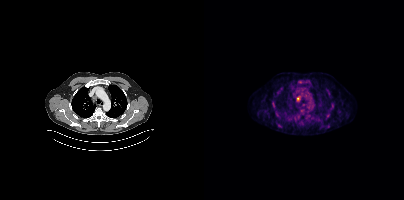
Two-panel axial: CT | PSMA PET, 18F-PSMA tracer. Acquired on Siemens Biograph mCT Flow 20. Slice position z = 1660 mm. Coordinates are pixels of the whole 404×200 image, on the PET (right) panel. (showing 4 of 5 foci) Small PSMA-avid foci (2 to 4 PET voxels across) near (center x, center y): (297, 97) | (302, 110) | (307, 110) | (300, 81).